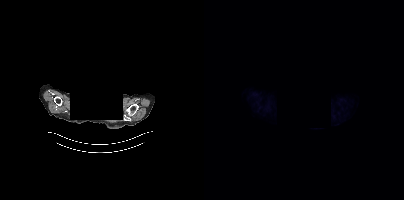
Negative for PSMA-avid disease on this slice.
De-identified by setting a box covering the face to black before release.